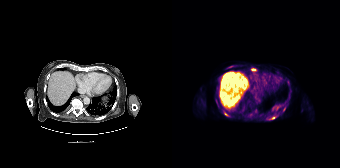
This slice has no annotated PSMA-avid lesion.